Technique: Left: CT. Right: PSMA PET, same axial level, 18F-PSMA tracer. acquired on Siemens Biograph mCT Flow 20. PET matrix 200×200, 4.1 mm in-plane voxel size.
Note: Any black rectangle over the head is a privacy mask, not anatomy.
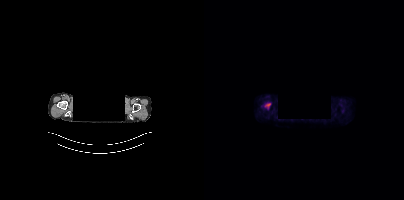
Findings: Coordinates are pixels of the whole 404×200 image, on the PET (right) panel. PSMA-avid tumor lesion bounding box (x1, y1, x2, y2): x1=265 y1=103 x2=270 y2=108.